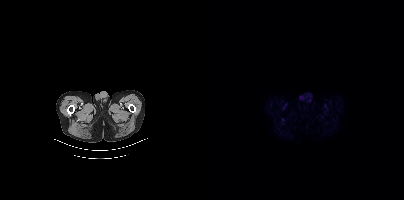
Two-panel axial: CT | PSMA PET, 18F-PSMA tracer. Acquired on Siemens Biograph mCT Flow 20. No tumor lesions annotated on this slice.